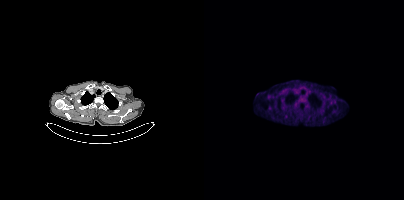
{"modality":"PSMA PET/CT","view":"axial","tracer":"[18F]PSMA-1007","image_size":[404,200],"boxes_on":"pet_panel","coord_format":"x0,y0,x1,y1","psma_avid_lesions":false}